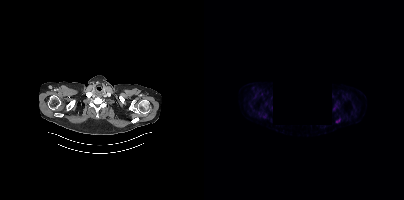
Privacy masking, with the pixels inside a rectangle set to black. Paired axial CT (left) and PSMA PET (right), 18F-PSMA tracer. Coordinates are pixels of the whole 404×200 image, on the PET (right) panel. Small PSMA-avid foci (2 to 4 PET voxels across) near (center x, center y): (337, 121); (271, 108); (264, 117).